Paired axial CT (left) and PSMA PET (right), 18F-PSMA tracer. PET matrix 200×200, 4.1 mm in-plane voxel size.
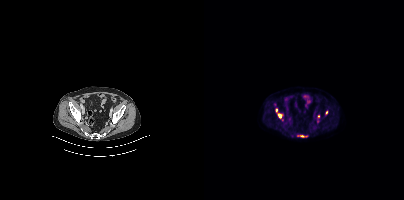
Coordinates are pixels of the whole 404×200 image, on the PET (right) panel. (showing 5 of 6 foci) PSMA-avid tumor lesion bounding boxes (x0,y0,x1,y1): [278,113,282,118] [297,135,307,137]. Small PSMA-avid foci (2 to 4 PET voxels across) near (center x, center y): (326, 112) (276, 110) (318, 116).